modality: PSMA PET/CT | tracer: [18F]PSMA-1007 | view: axial
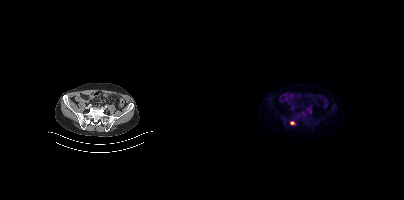
Coordinates are pixels of the whole 404×200 image, on the PET (right) panel. PSMA-avid tumor lesion bounding box (x0,y0,x1,y1): [290,121,294,124].